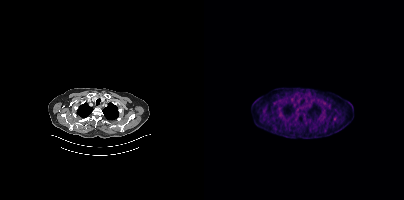
modality: PSMA PET/CT | tracer: 18F-PSMA | view: axial
No PSMA-avid tumor lesions on this slice.